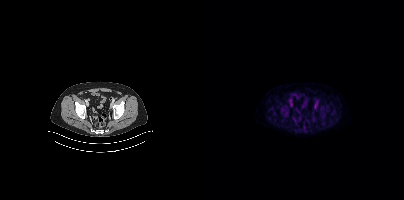
- Left: CT. Right: PSMA PET, same axial level, 18F-PSMA tracer
- acquired on Siemens Biograph mCT Flow 20
- slice position z = -844 mm
- PET matrix 200×200, 4.1 mm in-plane voxel size
Findings: Coordinates are pixels of the whole 404×200 image, on the PET (right) panel. Small PSMA-avid focus (2 to 4 PET voxels across) near (center x, center y): (290, 99).